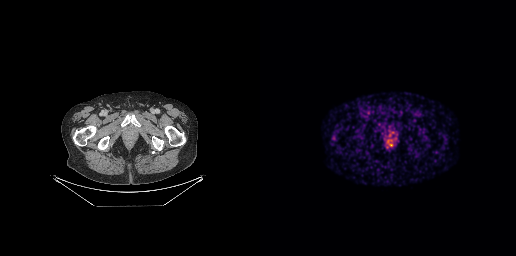
Coordinates are pixels of the whole 516×256 image, on the PET (right) panel. PSMA-avid tumor lesion bounding boxes:
| # | x0 | y0 | x1 | y1 |
|---|---|---|---|---|
| 1 | 388 | 130 | 395 | 137 |
Paired axial CT (left) and PSMA PET (right), 68Ga-PSMA tracer. Acquired on GE Discovery 690. Slice 67 of 299.